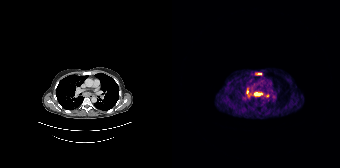
Coordinates are pixels of the whole 340×168 image, on the PET (right) panel. (showing 3 of 4 foci) PSMA-avid tumor lesion bounding boxes (x0, y0)-(x1, y1): (254, 92)-(269, 97); (255, 72)-(261, 75). Small PSMA-avid focus (2 to 4 PET voxels across) near (center x, center y): (247, 91).